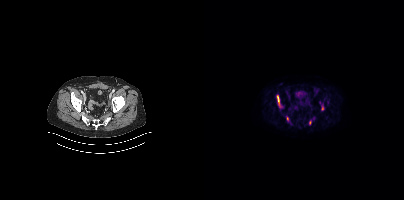
{"modality":"PSMA PET/CT","view":"axial","tracer":"[18F]PSMA-1007","image_size":[404,200],"boxes_on":"pet_panel","coord_format":"x0,y0,x1,y1","lesion_bboxes":[[277,95,280,106]],"small_foci_centers":[[322,108],[287,118],[309,122]]}